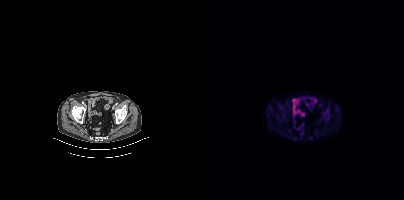
No tumor lesions annotated on this slice.